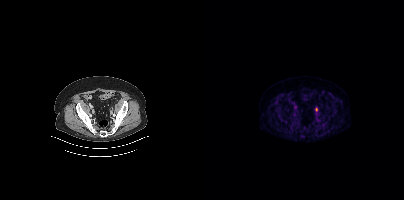
Coordinates are pixels of the whole 404×200 image, on the PET (right) panel. PSMA-avid tumor lesion bounding box (x0,y0,x1,y1): [315,107,317,111].